Two-panel axial: CT | PSMA PET, [18F]PSMA-1007 tracer. Slice 199 of 462.
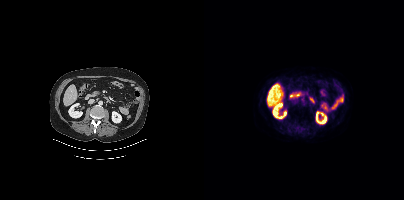
This slice has no annotated PSMA-avid lesion.